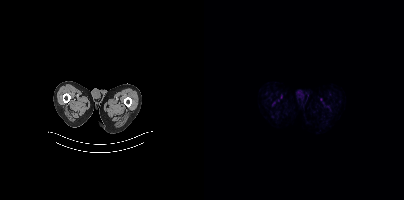
Paired axial CT (left) and PSMA PET (right), [18F]PSMA-1007 tracer. Slice 14 of 415. No tumor lesions annotated on this slice.